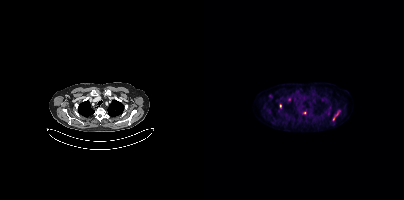
- Left: CT. Right: PSMA PET, same axial level, [18F]PSMA-1007 tracer
Findings: Coordinates are pixels of the whole 404×200 image, on the PET (right) panel. PSMA-avid tumor lesion bounding box (x0,y0,x1,y1): [333,114,337,119]. Small PSMA-avid foci (2 to 4 PET voxels across) near (center x, center y): (304, 113), (280, 105).